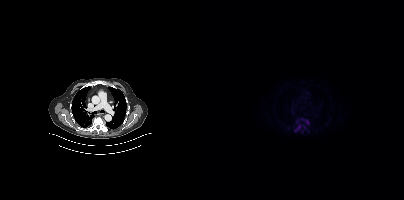
{"modality":"PSMA PET/CT","view":"axial","tracer":"18F","image_size":[404,200],"boxes_on":"pet_panel","coord_format":"x0,y0,x1,y1","lesion_bboxes":[[301,119,309,124],[296,124,301,129]],"small_foci_centers":[[297,121],[304,126]]}